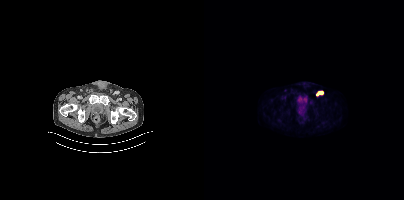
Coordinates are pixels of the whole 404×200 image, on the PET (right) panel. PSMA-avid tumor lesion bounding box (x0,y0,x1,y1): [316,91,323,95].